Paired axial CT (left) and PSMA PET (right), 18F-PSMA tracer. Acquired on Siemens Biograph mCT Flow 20. Slice 266 of 421.
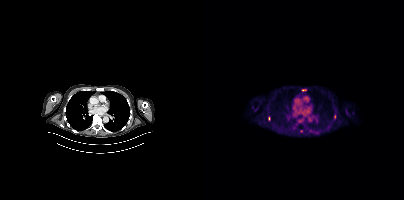
Coordinates are pixels of the whole 404×200 image, on the PET (right) panel. PSMA-avid tumor lesion bounding boxes:
| # | x0 | y0 | x1 | y1 |
|---|---|---|---|---|
| 1 | 302 | 89 | 306 | 91 |
Small PSMA-avid focus (2 to 4 PET voxels across) near (center x, center y): (269, 118).